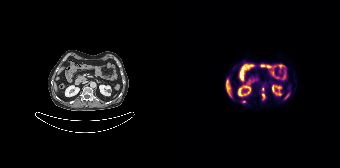
Coordinates are pixels of the whole 340×168 image, on the PET (right) panel. PSMA-avid tumor lesion bounding boxes (x1, y1, x2, y2): x1=262 y1=93 x2=265 y2=100 / x1=241 y1=100 x2=246 y2=103 / x1=262 y1=87 x2=264 y2=91.